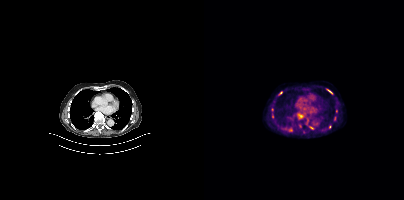
Coordinates are pixels of the whole 404×200 image, on the PET (right) panel. (showing 6 of 8 foci) PSMA-avid tumor lesion bounding boxes (x0, y0)-(x1, y1): (298, 114)-(302, 117) / (327, 89)-(332, 93). Small PSMA-avid foci (2 to 4 PET voxels across) near (center x, center y): (272, 115) / (280, 93) / (330, 127) / (311, 127).